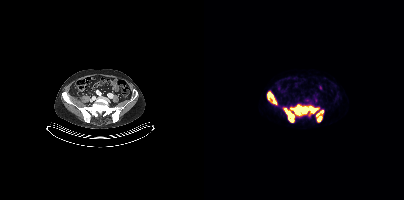
Coordinates are pixels of the whole 404×200 image, on the PET (right) panel. PSMA-avid tumor lesion bounding boxes:
| # | x0 | y0 | x1 | y1 |
|---|---|---|---|---|
| 1 | 290 | 105 | 317 | 115 |
| 2 | 284 | 108 | 294 | 122 |
| 3 | 267 | 92 | 276 | 104 |
| 4 | 316 | 110 | 323 | 121 |
Left: CT. Right: PSMA PET, same axial level, 18F-PSMA tracer. Acquired on Siemens Biograph mCT Flow 20.